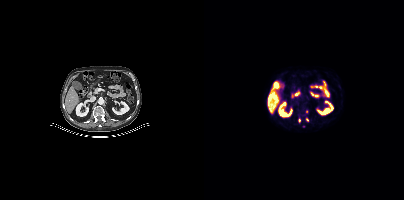
Coordinates are pixels of the whole 404×200 image, on the PET (right) panel. Small PSMA-avid foci (2 to 4 PET voxels across) near (center x, center y): (306, 111); (299, 120); (307, 120).